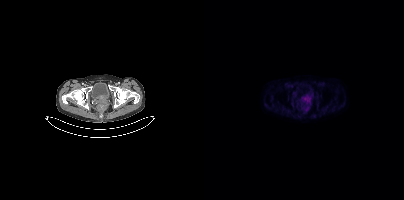
Technique: Left: CT. Right: PSMA PET, same axial level, 18F-PSMA tracer.
Findings: Coordinates are pixels of the whole 404×200 image, on the PET (right) panel. PSMA-avid tumor lesion bounding box (x0, y0)-(x1, y1): (303, 97)-(311, 102). Small PSMA-avid focus (2 to 4 PET voxels across) near (center x, center y): (307, 108).